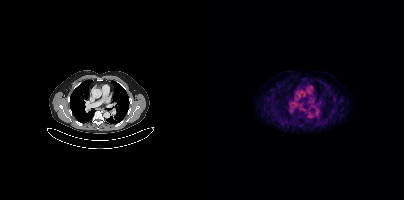
{"modality":"PSMA PET/CT","view":"axial","tracer":"[18F]PSMA-1007","image_size":[404,200],"boxes_on":"pet_panel","coord_format":"x0,y0,x1,y1","lesion_bboxes":[],"small_foci_centers":[[282,123]]}